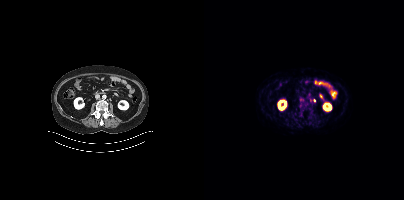
Findings: Coordinates are pixels of the whole 404×200 image, on the PET (right) panel. Small PSMA-avid foci (2 to 4 PET voxels across) near (center x, center y): (314, 100); (310, 99).
- Paired axial CT (left) and PSMA PET (right), 18F tracer
- acquired on Siemens Biograph mCT Flow 20